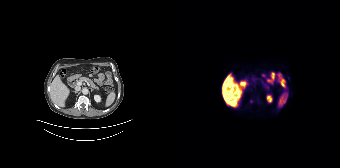
Paired axial CT (left) and PSMA PET (right), 18F-PSMA tracer. Acquired on Siemens Biograph 64-4R TruePoint. Slice 115 of 195. Only PSMA-avid lesion pieces thinner than 2 PET voxels on this slice (not listed).